Paired axial CT (left) and PSMA PET (right), 18F tracer. Acquired on Siemens Biograph mCT Flow 20. Slice 23 of 429.
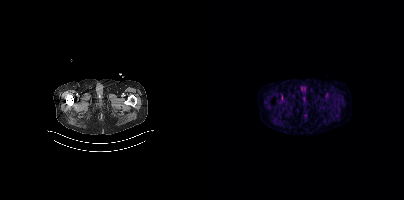
Negative for PSMA-avid disease on this slice.